Left: CT. Right: PSMA PET, same axial level, 18F-PSMA tracer. Acquired on Siemens Biograph mCT Flow 20. Slice 139 of 409. PET matrix 200×200, 4.1 mm in-plane voxel size.
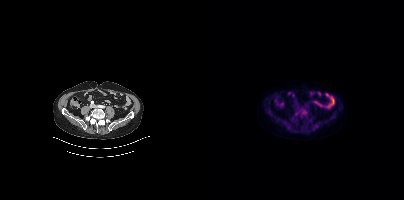
Coordinates are pixels of the whole 404×200 image, on the PET (right) panel. PSMA-avid tumor lesion bounding box (x0,y0,x1,y1): [299,110,305,116].